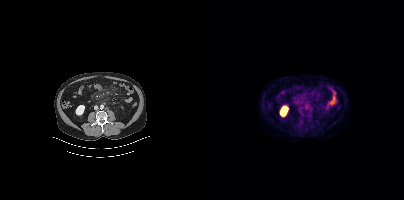
Only PSMA-avid lesion pieces thinner than 2 PET voxels on this slice (not listed).